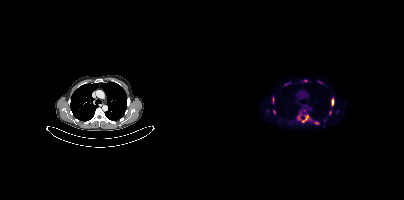
Findings: Coordinates are pixels of the whole 404×200 image, on the PET (right) panel. (showing 9 of 11 foci) PSMA-avid tumor lesion bounding boxes (x0,y0,x1,y1): [297,112,311,122], [331,97,334,106], [284,82,291,85], [272,97,274,103], [314,121,319,124], [273,110,275,114], [317,81,322,83]. Small PSMA-avid foci (2 to 4 PET voxels across) near (center x, center y): (330, 112), (305, 80).
Technique: Paired axial CT (left) and PSMA PET (right), 18F tracer. acquired on Siemens Biograph mCT Flow 20. slice 286 of 403.